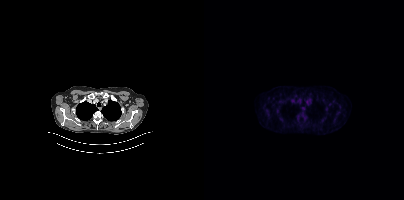
This slice has no annotated PSMA-avid lesion.